Two-panel axial: CT | PSMA PET, [18F]PSMA-1007 tracer. PET matrix 200×200, 4.1 mm in-plane voxel size.
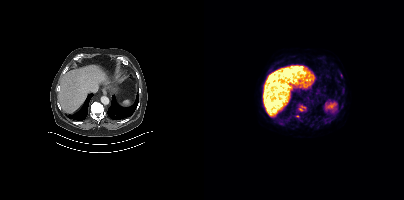
Coordinates are pixels of the whole 404×200 image, on the PET (right) panel. PSMA-avid tumor lesion bounding box (x0,y0,x1,y1): [299,105,305,111]. Small PSMA-avid focus (2 to 4 PET voxels across) near (center x, center y): (297, 116).